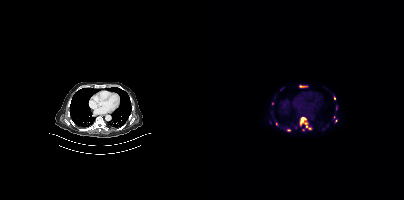
modality: PSMA PET/CT | tracer: 18F | view: axial
Coordinates are pixels of the whole 404×200 image, on the PET (right) panel. (showing 6 of 9 foci) PSMA-avid tumor lesion bounding box (x1, y1, x2, y2): x1=300 y1=117 x2=306 y2=124. Small PSMA-avid foci (2 to 4 PET voxels across) near (center x, center y): (334, 98) / (272, 103) / (306, 126) / (276, 123) / (305, 123).